modality: PSMA PET/CT | tracer: 18F | view: axial
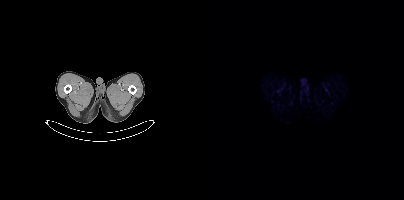
No tumor lesions annotated on this slice.